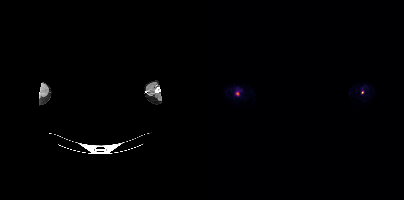
Coordinates are pixels of the whole 404×200 image, on the PET (right) panel. Small PSMA-avid foci (2 to 4 PET voxels across) near (center x, center y): (237, 93); (362, 92). Two-panel axial: CT | PSMA PET, 18F-PSMA tracer. De-identified by setting a box covering the face to black before release.